modality: PSMA PET/CT | tracer: 18F-PSMA | view: axial
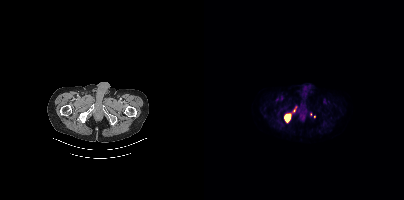
Coordinates are pixels of the whole 404×200 image, on the PET (right) panel. (showing 3 of 5 foci) PSMA-avid tumor lesion bounding box (x1, y1, x2, y2): x1=284 y1=114 x2=290 y2=121. Small PSMA-avid foci (2 to 4 PET voxels across) near (center x, center y): (294, 110) | (314, 116).